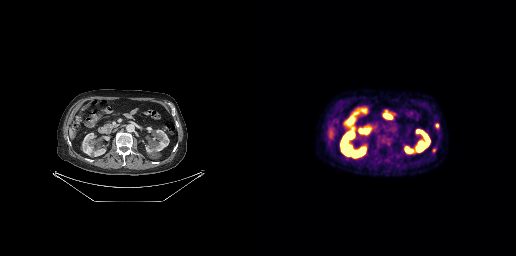
Coordinates are pixels of the whole 516×256 image, on the PET (right) panel. PSMA-avid tumor lesion bounding boxes:
| # | x0 | y0 | x1 | y1 |
|---|---|---|---|---|
| 1 | 432 | 148 | 436 | 152 |
Small PSMA-avid focus (2 to 4 PET voxels across) near (center x, center y): (437, 126).
Left: CT. Right: PSMA PET, same axial level, 18F-PSMA tracer. Slice position z = -592 mm. PET matrix 256×256, 2.7 mm in-plane voxel size.